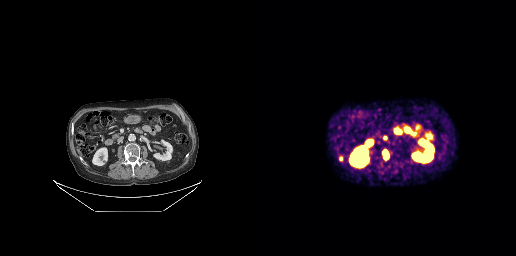
Paired axial CT (left) and PSMA PET (right), [68Ga]Ga-PSMA-11 tracer. Coordinates are pixels of the whole 516×256 image, on the PET (right) panel. PSMA-avid tumor lesion bounding boxes (x1, y1, x2, y2): x1=383 y1=150 x2=388 y2=158 / x1=339 y1=156 x2=342 y2=161.